- Paired axial CT (left) and PSMA PET (right), [18F]PSMA-1007 tracer
- acquired on Siemens Biograph mCT Flow 20
- PET matrix 200×200, 4.1 mm in-plane voxel size
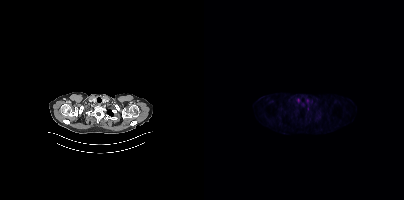
Findings: No PSMA-avid tumor lesions on this slice.